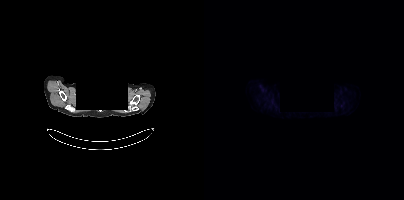
{"image_size":[404,200],"boxes_on":"pet_panel","coord_format":"x0,y0,x1,y1","psma_avid_lesions":false,"modality":"PSMA PET/CT","view":"axial","tracer":"18F","de-identification":"privacy mask over head"}